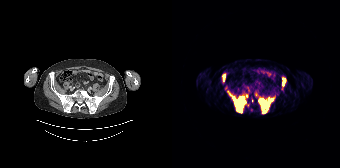
{"modality":"PSMA PET/CT","view":"axial","tracer":"68Ga-PSMA","image_size":[340,168],"boxes_on":"pet_panel","coord_format":"x0,y0,x1,y1","partial":true,"lesion_bboxes":[[232,96,245,112],[259,98,273,113],[282,78,285,85],[223,75,224,80]],"small_foci_centers":[[252,100],[227,91],[246,96]]}